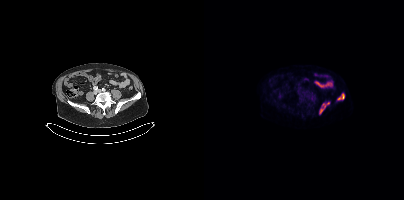
modality: PSMA PET/CT | tracer: [18F]PSMA-1007 | view: axial
Coordinates are pixels of the whole 404×200 image, on the PET (right) panel. PSMA-avid tumor lesion bounding boxes (x1, y1, x2, y2): x1=319 y1=102 x2=329 y2=114 | x1=337 y1=93 x2=344 y2=100.